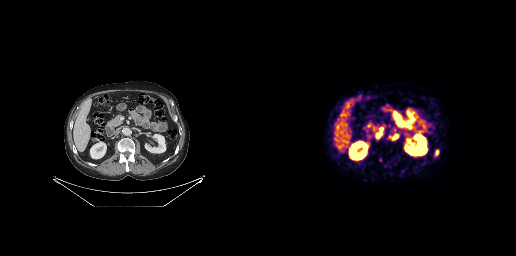
{"modality":"PSMA PET/CT","view":"axial","tracer":"68Ga-PSMA","image_size":[516,256],"boxes_on":"pet_panel","coord_format":"x0,y0,x1,y1","lesion_bboxes":[[389,135,398,139],[376,133,380,138],[435,150,438,155]],"small_foci_centers":[[382,129]]}